Paired axial CT (left) and PSMA PET (right), 18F-PSMA tracer.
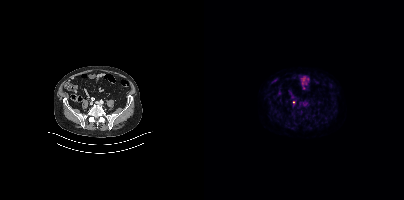
Coordinates are pixels of the whole 404×200 image, on the PET (right) panel. Small PSMA-avid focus (2 to 4 PET voxels across) near (center x, center y): (293, 102).